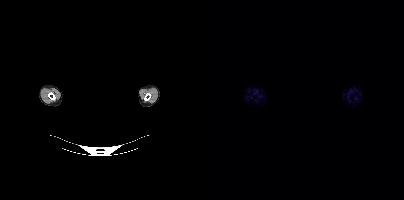
Left: CT. Right: PSMA PET, same axial level, [18F]PSMA-1007 tracer. PET matrix 200×200, 4.1 mm in-plane voxel size. Head region blanked for anonymization (face removed). Negative for PSMA-avid disease on this slice.